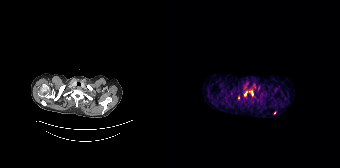
Coordinates are pixels of the whole 340×168 image, on the PET (right) panel. (showing 4 of 6 foci) PSMA-avid tumor lesion bounding box (x0, y0)-(x1, y1): (251, 91)-(253, 95). Small PSMA-avid foci (2 to 4 PET voxels across) near (center x, center y): (245, 93); (238, 97); (274, 113). Left: CT. Right: PSMA PET, same axial level, [68Ga]Ga-PSMA-11 tracer. Acquired on Siemens Biograph 64-4R TruePoint. Slice 166 of 195.